- Two-panel axial: CT | PSMA PET, [18F]PSMA-1007 tracer
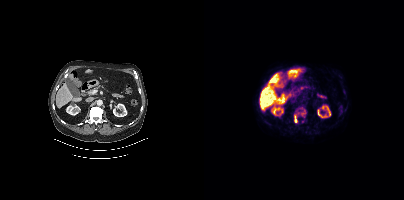
Findings: Coordinates are pixels of the whole 404×200 image, on the PET (right) panel. (showing 2 of 3 foci) PSMA-avid tumor lesion bounding boxes (x1, y1, x2, y2): x1=294 y1=114 x2=297 y2=122 / x1=301 y1=110 x2=305 y2=115.